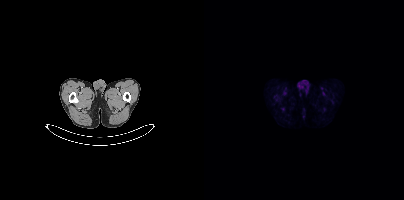
No tumor lesions annotated on this slice. Paired axial CT (left) and PSMA PET (right), [18F]PSMA-1007 tracer. Acquired on Siemens Biograph mCT Flow 20.